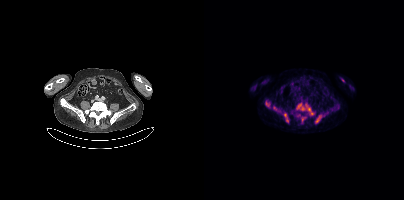
{"modality":"PSMA PET/CT","view":"axial","tracer":"18F-PSMA","image_size":[404,200],"boxes_on":"pet_panel","coord_format":"x0,y0,x1,y1","partial":true,"lesion_bboxes":[[296,103,314,115],[315,115,322,123],[283,113,288,122],[265,101,270,107],[273,106,277,110],[301,117,305,121]]}